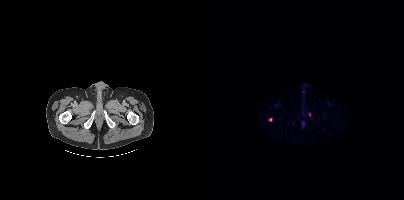
modality: PSMA PET/CT | tracer: [18F]PSMA-1007 | view: axial | PET matrix: 200×200
Coordinates are pixels of the whole 404×200 image, on the PET (right) panel. Small PSMA-avid foci (2 to 4 PET voxels across) near (center x, center y): (270, 119) / (309, 114).